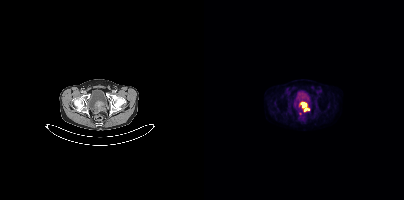
Coordinates are pixels of the whole 404×200 image, on the PET (right) panel. (showing 1 of 2 foci) PSMA-avid tumor lesion bounding box (x0, y0)-(x1, y1): (299, 101)-(309, 112).